Left: CT. Right: PSMA PET, same axial level, 18F-PSMA tracer. Acquired on Siemens Biograph mCT Flow 20.
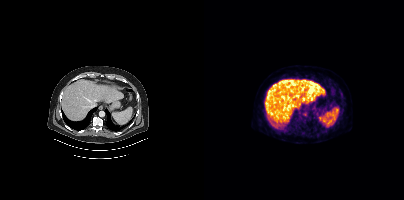
No tumor lesions annotated on this slice.